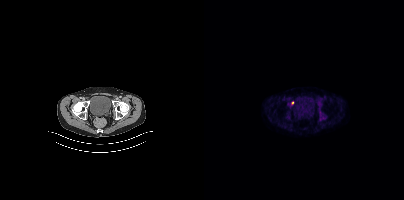
Two-panel axial: CT | PSMA PET, 18F tracer. Acquired on Siemens Biograph mCT Flow 20. Slice 74 of 413. PET matrix 200×200, 4.1 mm in-plane voxel size. Coordinates are pixels of the whole 404×200 image, on the PET (right) panel. Small PSMA-avid focus (2 to 4 PET voxels across) near (center x, center y): (292, 102).